Two-panel axial: CT | PSMA PET, 68Ga-PSMA tracer. Slice 174 of 195. Facial anatomy redacted by setting a rectangular region of the head to black.
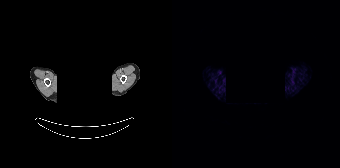
Negative for PSMA-avid disease on this slice.